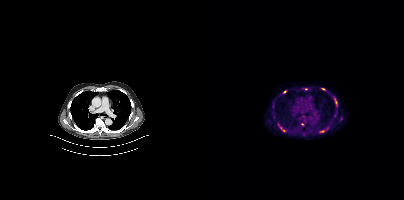
Coordinates are pixels of the whole 404×200 image, on the PET (right) panel. (showing 6 of 9 foci) PSMA-avid tumor lesion bounding boxes (x0,y0,x1,y1): [280,127,285,131] [320,131,324,132]. Small PSMA-avid foci (2 to 4 PET voxels across) near (center x, center y): (284, 92) (323, 88) (302, 124) (306, 88). Left: CT. Right: PSMA PET, same axial level, [18F]PSMA-1007 tracer. Acquired on Siemens Biograph mCT Flow 20. PET matrix 200×200, 4.1 mm in-plane voxel size.